Left: CT. Right: PSMA PET, same axial level, 18F tracer. Acquired on Siemens Biograph mCT Flow 20. Slice position z = -349 mm.
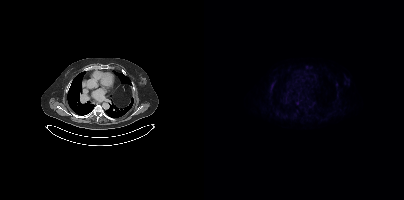
No PSMA-avid tumor lesions on this slice.